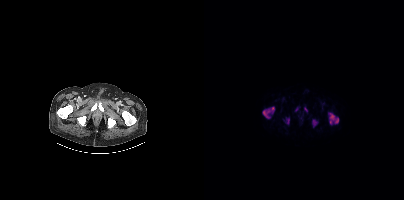
Paired axial CT (left) and PSMA PET (right), 18F tracer. Coordinates are pixels of the whole 404×200 image, on the PET (right) panel. PSMA-avid tumor lesion bounding boxes (x1, y1, x2, y2): x1=262 y1=106 x2=274 y2=118 | x1=328 y1=112 x2=338 y2=124 | x1=312 y1=120 x2=317 y2=126 | x1=287 y1=119 x2=289 y2=123. Small PSMA-avid foci (2 to 4 PET voxels across) near (center x, center y): (306, 110) | (296, 109).